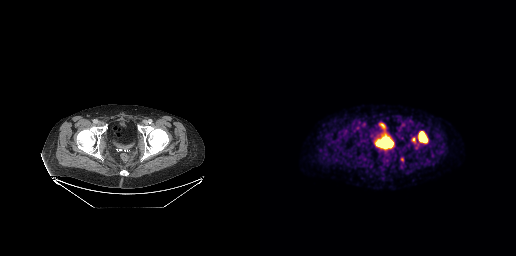
Findings: Coordinates are pixels of the whole 516×256 image, on the PET (right) panel. PSMA-avid tumor lesion bounding box (x0, y0)-(x1, y1): (418, 131)-(427, 143). Small PSMA-avid focus (2 to 4 PET voxels across) near (center x, center y): (413, 139).
Technique: Left: CT. Right: PSMA PET, same axial level, 18F tracer. acquired on GE Discovery 690. slice 148 of 371.